- Paired axial CT (left) and PSMA PET (right), 18F-PSMA tracer
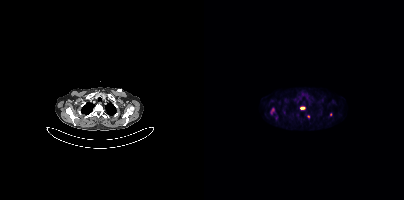
Findings: Coordinates are pixels of the whole 404×200 image, on the PET (right) panel. PSMA-avid tumor lesion bounding boxes (x1, y1, x2, y2): x1=270 y1=108 x2=274 y2=114 | x1=300 y1=107 x2=304 y2=109. Small PSMA-avid foci (2 to 4 PET voxels across) near (center x, center y): (331, 114) | (308, 116).